- Two-panel axial: CT | PSMA PET, 18F-PSMA tracer
- slice position z = -1336 mm
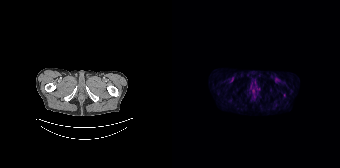
Findings: Coordinates are pixels of the whole 340×168 image, on the PET (right) panel. Small PSMA-avid focus (2 to 4 PET voxels across) near (center x, center y): (284, 95).